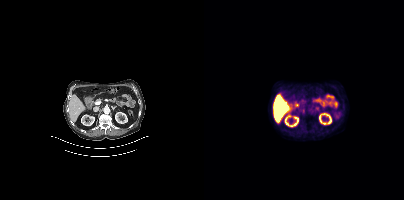
Findings: Negative for PSMA-avid disease on this slice.
Technique: Paired axial CT (left) and PSMA PET (right), [18F]PSMA-1007 tracer. PET matrix 200×200, 4.1 mm in-plane voxel size.